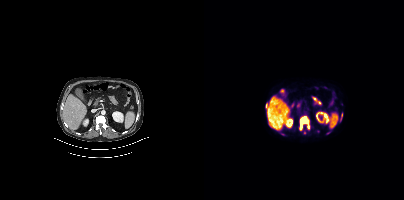
Coordinates are pixels of the whole 404×200 image, on the PET (right) panel. PSMA-avid tumor lesion bounding box (x0,y0,x1,y1): [300,116,309,129]. Small PSMA-avid focus (2 to 4 PET voxels across) near (center x, center y): (266, 104).